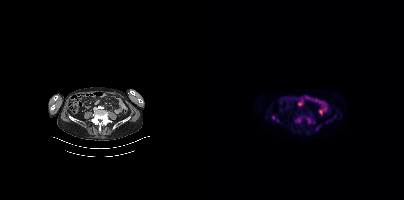
Left: CT. Right: PSMA PET, same axial level, [18F]PSMA-1007 tracer.
Coordinates are pixels of the whole 404×200 image, on the PET (right) panel. PSMA-avid tumor lesion bounding boxes:
| # | x0 | y0 | x1 | y1 |
|---|---|---|---|---|
| 1 | 306 | 117 | 311 | 121 |
| 2 | 297 | 116 | 302 | 122 |
| 3 | 316 | 126 | 318 | 130 |
Small PSMA-avid foci (2 to 4 PET voxels across) near (center x, center y): (273, 117); (277, 120).